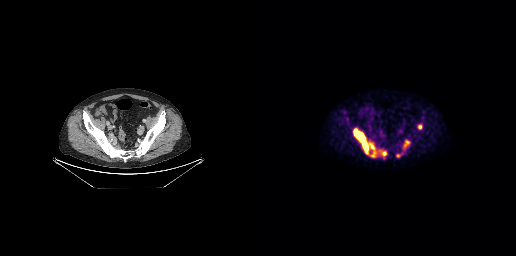
- Paired axial CT (left) and PSMA PET (right), 18F-PSMA tracer
- slice 87 of 263
Findings: Coordinates are pixels of the whole 516×256 image, on the PET (right) panel. PSMA-avid tumor lesion bounding boxes (x1, y1, x2, y2): x1=353 y1=128 x2=376 y2=157; x1=404 y1=140 x2=409 y2=148; x1=379 y1=150 x2=386 y2=155. Small PSMA-avid foci (2 to 4 PET voxels across) near (center x, center y): (419, 126); (398, 155).